Two-panel axial: CT | PSMA PET, 18F tracer. Acquired on Siemens Biograph mCT Flow 20. PET matrix 200×200, 4.1 mm in-plane voxel size.
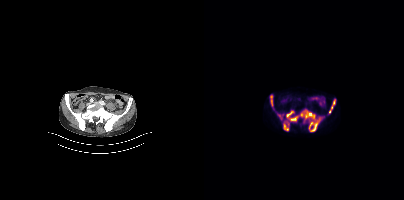
Coordinates are pixels of the whole 404×200 image, on the PET (right) panel. (showing 5 of 6 foci) PSMA-avid tumor lesion bounding boxes (x0, y0)-(x1, y1): (286, 109)-(323, 131) | (329, 99)-(335, 113) | (283, 122)-(289, 130) | (270, 95)-(272, 105). Small PSMA-avid focus (2 to 4 PET voxels across) near (center x, center y): (279, 115).